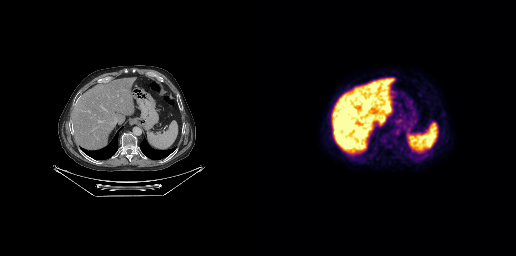
{"image_size":[516,256],"boxes_on":"pet_panel","coord_format":"x0,y0,x1,y1","psma_avid_lesions":false,"modality":"PSMA PET/CT","view":"axial","tracer":"[18F]PSMA-1007"}